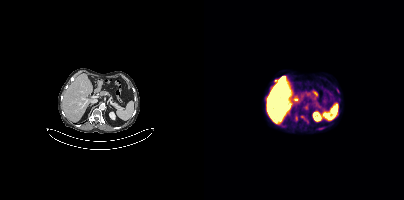
{"modality":"PSMA PET/CT","view":"axial","tracer":"18F-PSMA","image_size":[404,200],"boxes_on":"pet_panel","coord_format":"x0,y0,x1,y1","lesion_bboxes":[[301,116,307,121],[295,116,297,120]],"small_foci_centers":[[276,80]]}